Left: CT. Right: PSMA PET, same axial level, 18F-PSMA tracer. Acquired on Siemens Biograph mCT Flow 20. Slice position z = -1301 mm. PET matrix 200×200, 4.1 mm in-plane voxel size.
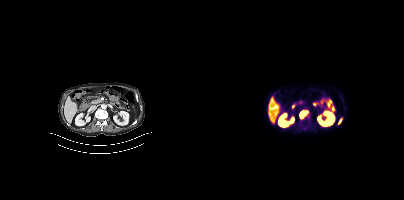
Coordinates are pixels of the whole 404×200 image, on the PET (right) panel. PSMA-avid tumor lesion bounding boxes (x1, y1, x2, y2): x1=300 y1=111 x2=308 y2=119; x1=307 y1=117 x2=310 y2=121; x1=338 y1=119 x2=341 y2=123.